redaction: facial region redacted | modality: PSMA PET/CT | tracer: [18F]PSMA-1007 | view: axial
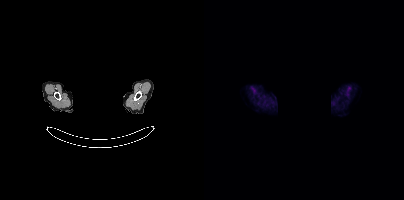
Negative for PSMA-avid disease on this slice.